- Two-panel axial: CT | PSMA PET, 18F tracer
- PET matrix 200×200, 4.1 mm in-plane voxel size
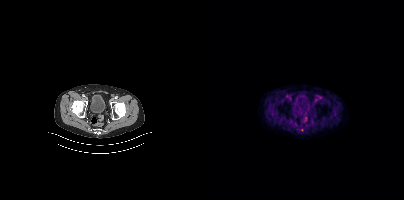
Findings: Negative for PSMA-avid disease on this slice.